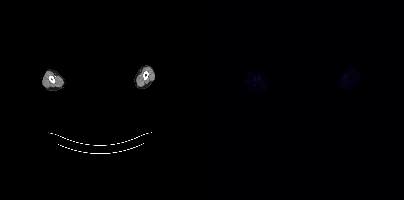
No tumor lesions annotated on this slice. An anonymization step blacked out a rectangle over the head in this scan. Left: CT. Right: PSMA PET, same axial level, 18F-PSMA tracer.